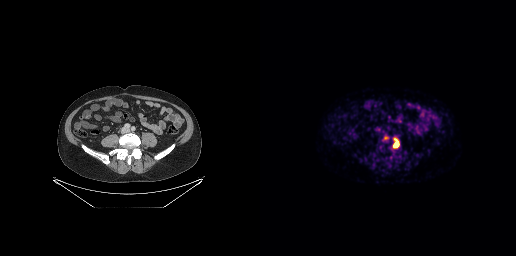
Paired axial CT (left) and PSMA PET (right), 68Ga tracer. Slice 93 of 263. PET matrix 256×256, 2.7 mm in-plane voxel size.
Coordinates are pixels of the whole 516×256 image, on the PET (right) panel. PSMA-avid tumor lesion bounding boxes:
| # | x0 | y0 | x1 | y1 |
|---|---|---|---|---|
| 1 | 393 | 139 | 398 | 147 |